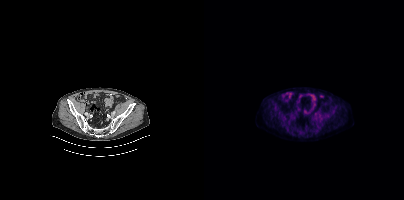
No PSMA-avid tumor lesions on this slice.